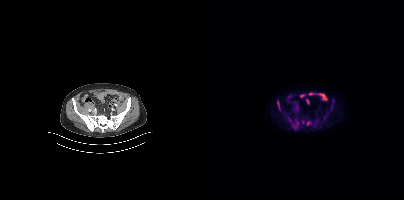
Coordinates are pixels of the whole 404×200 image, on the PET (right) panel. PSMA-avid tumor lesion bounding boxes (x0, y0)-(x1, y1): (306, 121)-(311, 125); (277, 101)-(280, 110); (293, 121)-(298, 127). Small PSMA-avid focus (2 to 4 PET voxels across) near (center x, center y): (302, 122). Two-panel axial: CT | PSMA PET, [18F]PSMA-1007 tracer. Acquired on Siemens Biograph mCT Flow 20. PET matrix 200×200, 4.1 mm in-plane voxel size.